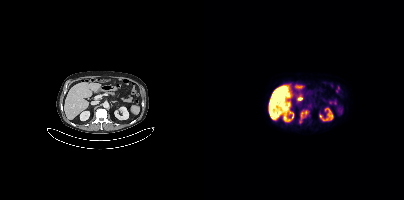
Coordinates are pixels of the whole 404×200 image, on the PET (right) panel. PSMA-avid tumor lesion bounding box (x1, y1, x2, y2): x1=299 y1=110 x2=308 y2=123.